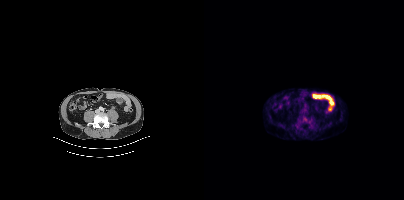
Technique: Paired axial CT (left) and PSMA PET (right), 18F-PSMA tracer. slice position z = -384 mm. PET matrix 200×200, 4.1 mm in-plane voxel size.
Findings: Coordinates are pixels of the whole 404×200 image, on the PET (right) panel. PSMA-avid tumor lesion bounding box (x0, y0)-(x1, y1): (302, 115)-(312, 125).